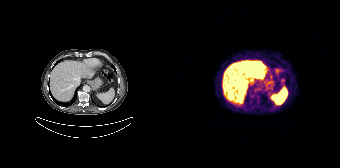
Coordinates are pixels of the whole 340×168 image, on the PET (right) panel. (showing 4 of 5 foci) PSMA-avid tumor lesion bounding boxes (x1, y1, x2, y2): x1=237 y1=61 x2=264 y2=78 / x1=234 y1=78 x2=246 y2=93 / x1=236 y1=95 x2=243 y2=103 / x1=255 y1=61 x2=262 y2=66.